Left: CT. Right: PSMA PET, same axial level, 18F tracer. Slice position z = -796 mm. PET matrix 200×200, 4.1 mm in-plane voxel size.
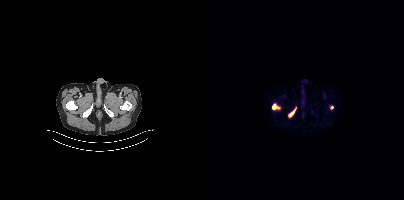
Coordinates are pixels of the whole 404×200 image, on the PET (right) panel. PSMA-avid tumor lesion bounding boxes:
| # | x0 | y0 | x1 | y1 |
|---|---|---|---|---|
| 1 | 272 | 103 | 280 | 109 |
| 2 | 288 | 107 | 296 | 117 |
Small PSMA-avid focus (2 to 4 PET voxels across) near (center x, center y): (331, 107).